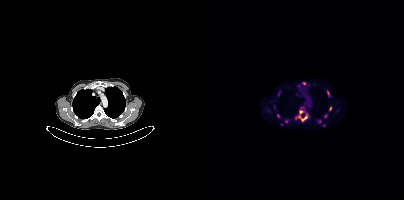
Coordinates are pixels of the whole 404×200 image, on the PET (right) panel. (showing 11 of 12 foci) PSMA-avid tumor lesion bounding boxes (x0, y0)-(x1, y1): (295, 107)-(308, 121) / (327, 90)-(329, 96) / (302, 82)-(306, 85) / (329, 106)-(331, 110) / (278, 91)-(280, 95). Small PSMA-avid foci (2 to 4 PET voxels across) near (center x, center y): (278, 115) / (319, 121) / (325, 116) / (286, 121) / (281, 124) / (324, 125).